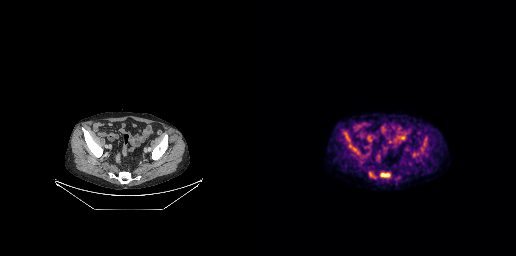
Findings: Coordinates are pixels of the whole 516×256 image, on the PET (right) panel. PSMA-avid tumor lesion bounding boxes (x0,y0,x1,y1): [380,173,390,177]; [349,144,357,152]; [423,137,426,146]; [414,153,418,154]. Small PSMA-avid foci (2 to 4 PET voxels across) near (center x, center y): (422, 149); (349, 140); (370, 174).
Technique: Paired axial CT (left) and PSMA PET (right), 18F-PSMA tracer. PET matrix 256×256, 2.7 mm in-plane voxel size.